Two-panel axial: CT | PSMA PET, [18F]PSMA-1007 tracer. PET matrix 200×200, 4.1 mm in-plane voxel size.
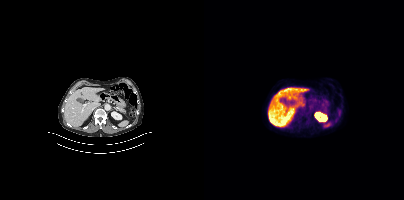
No tumor lesions annotated on this slice.